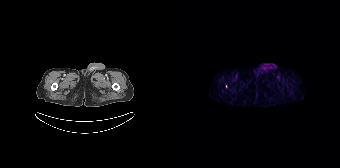
{"image_size":[340,168],"boxes_on":"pet_panel","coord_format":"x0,y0,x1,y1","partial":true,"lesion_bboxes":[],"modality":"PSMA PET/CT","view":"axial","tracer":"[68Ga]Ga-PSMA-11"}